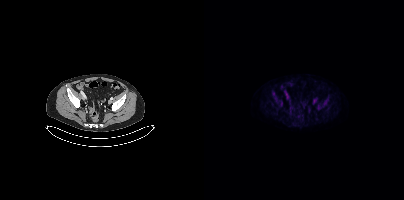
Findings: No PSMA-avid tumor lesions on this slice.
Technique: Two-panel axial: CT | PSMA PET, 18F tracer.